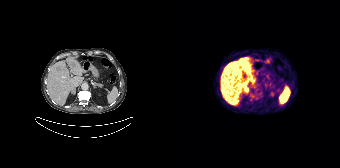
Paired axial CT (left) and PSMA PET (right), 68Ga-PSMA tracer. Acquired on Siemens Biograph 64-4R TruePoint. PET matrix 168×168, 4.1 mm in-plane voxel size. Coordinates are pixels of the whole 340×168 image, on the PET (right) panel. PSMA-avid tumor lesion bounding boxes (x1, y1, x2, y2): x1=225 y1=58 x2=250 y2=76; x1=243 y1=83 x2=248 y2=90; x1=238 y1=86 x2=242 y2=90; x1=235 y1=96 x2=238 y2=102.